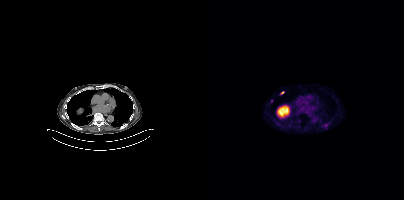
Coordinates are pixels of the whole 404×200 image, on the PET (right) panel. Small PSMA-avid foci (2 to 4 PET voxels across) near (center x, center y): (282, 92) | (271, 100).